Paired axial CT (left) and PSMA PET (right), 18F tracer.
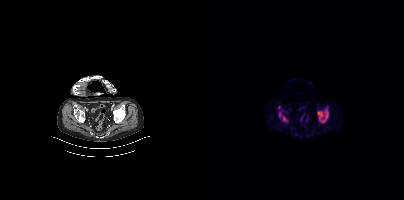
Coordinates are pixels of the whole 404×200 image, on the PET (right) panel. PSMA-avid tumor lesion bounding boxes:
| # | x0 | y0 | x1 | y1 |
|---|---|---|---|---|
| 1 | 317 | 107 | 328 | 123 |
| 2 | 279 | 110 | 288 | 122 |
Small PSMA-avid focus (2 to 4 PET voxels across) near (center x, center y): (279, 107).